Paired axial CT (left) and PSMA PET (right), [18F]PSMA-1007 tracer. Slice position z = -1610 mm. PET matrix 200×200, 4.1 mm in-plane voxel size.
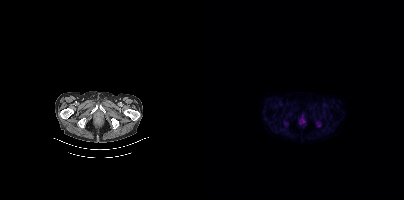
No PSMA-avid tumor lesions on this slice.